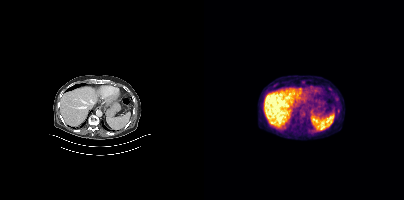
{"modality":"PSMA PET/CT","view":"axial","tracer":"18F","image_size":[404,200],"boxes_on":"pet_panel","coord_format":"x0,y0,x1,y1","psma_avid_lesions":false}